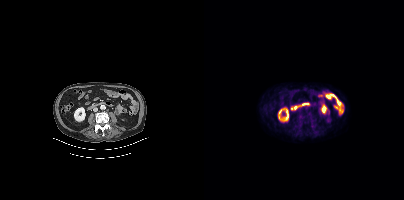
Left: CT. Right: PSMA PET, same axial level, [18F]PSMA-1007 tracer. Slice position z = -1294 mm. PET matrix 200×200, 4.1 mm in-plane voxel size. No tumor lesions annotated on this slice.